Technique: Paired axial CT (left) and PSMA PET (right), 18F tracer. acquired on Siemens Biograph mCT Flow 20. slice 96 of 435.
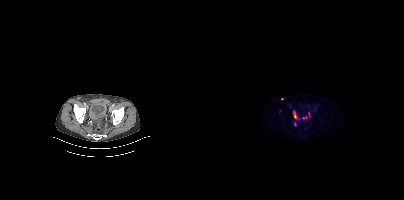
Findings: Coordinates are pixels of the whole 404×200 image, on the PET (right) panel. (showing 4 of 6 foci) PSMA-avid tumor lesion bounding box (x0, y0)-(x1, y1): (293, 111)-(296, 118). Small PSMA-avid foci (2 to 4 PET voxels across) near (center x, center y): (282, 98); (295, 124); (303, 117).